Two-panel axial: CT | PSMA PET, 68Ga-PSMA tracer. PET matrix 200×200, 4.1 mm in-plane voxel size.
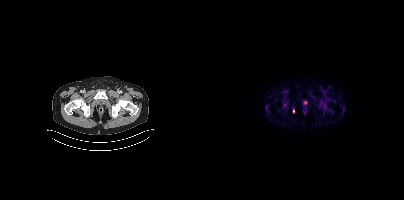
Coordinates are pixels of the whole 404×200 image, on the PET (right) panel. Small PSMA-avid focus (2 to 4 PET voxels across) near (center x, center y): (293, 111).